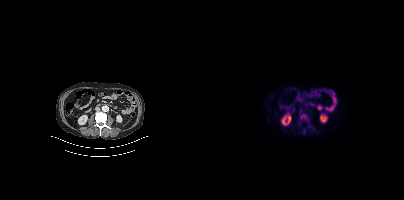
Technique: Left: CT. Right: PSMA PET, same axial level, 18F tracer. PET matrix 200×200, 4.1 mm in-plane voxel size.
Findings: Coordinates are pixels of the whole 404×200 image, on the PET (right) panel. (showing 2 of 4 foci) PSMA-avid tumor lesion bounding boxes (x0,y0,x1,y1): [300,113,307,120] [303,128,305,134].